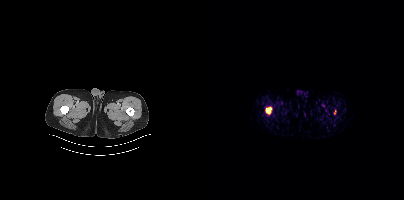
Coordinates are pixels of the whole 404×200 image, on the PET (right) panel. PSMA-avid tumor lesion bounding box (x1, y1, x2, y2): x1=266 y1=107 x2=271 y2=113.